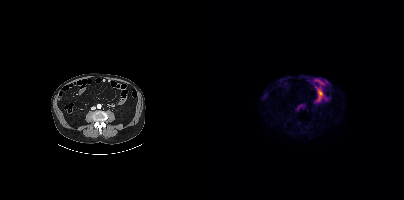
- Two-panel axial: CT | PSMA PET, 18F tracer
- slice position z = -810 mm
Findings: Negative for PSMA-avid disease on this slice.